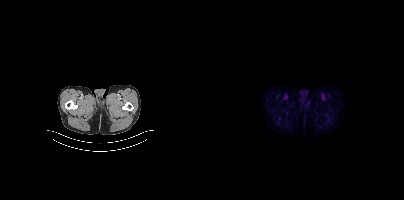
{"image_size":[404,200],"boxes_on":"pet_panel","coord_format":"x0,y0,x1,y1","psma_avid_lesions":false,"modality":"PSMA PET/CT","view":"axial","tracer":"18F-PSMA"}